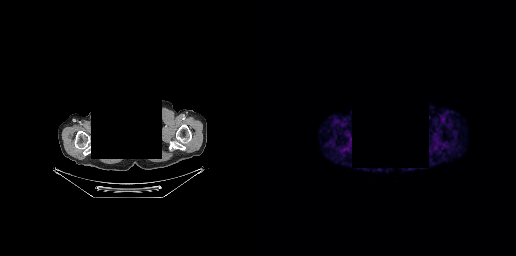
Technique: Paired axial CT (left) and PSMA PET (right), 68Ga-PSMA tracer. acquired on GE Discovery 690. PET matrix 256×256, 2.7 mm in-plane voxel size.
Note: De-identified by setting a box covering the face to black before release.
Findings: No PSMA-avid tumor lesions on this slice.